de-identification: facial region redacted | modality: PSMA PET/CT | tracer: 18F-PSMA | view: axial | PET matrix: 200×200
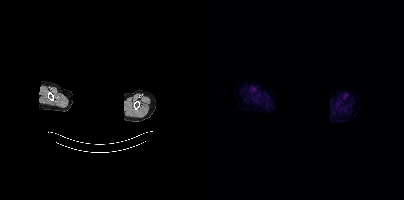
No tumor lesions annotated on this slice.